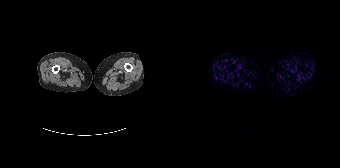
Paired axial CT (left) and PSMA PET (right), 68Ga tracer. Acquired on Siemens Biograph 64-4R TruePoint. Slice 4 of 195. PET matrix 168×168, 4.1 mm in-plane voxel size. This slice has no annotated PSMA-avid lesion.